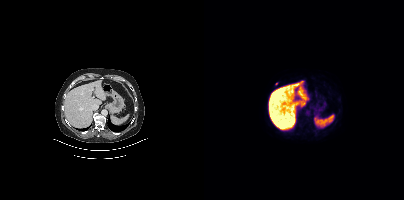
Coordinates are pixels of the whole 404×200 image, on the PET (right) panel. Small PSMA-avid focus (2 to 4 PET voxels across) near (center x, center y): (276, 83).